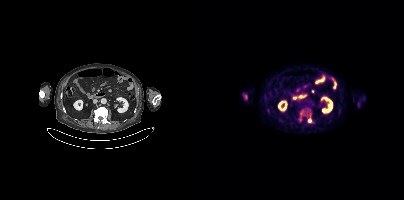
Two-panel axial: CT | PSMA PET, 18F-PSMA tracer. Acquired on Siemens Biograph mCT Flow 20. Coordinates are pixels of the whole 404×200 image, on the PET (right) panel. PSMA-avid tumor lesion bounding box (x1, y1, x2, y2): x1=300 y1=113 x2=311 y2=122.